Paired axial CT (left) and PSMA PET (right), 18F-PSMA tracer. Acquired on Siemens Biograph mCT Flow 20. Slice 33 of 407.
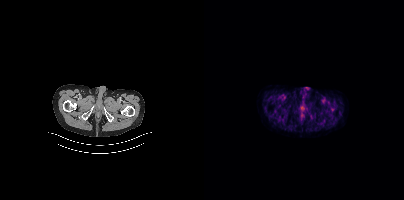
This slice has no annotated PSMA-avid lesion.